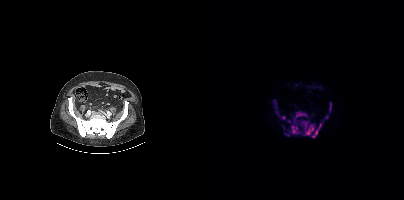
Coordinates are pixels of the whole 404×200 image, on the PET (right) panel. (showing 7 of 9 foci) PSMA-avid tumor lesion bounding boxes (x1, y1, x2, y2): x1=300 y1=120 x2=323 y2=137 | x1=291 y1=111 x2=307 y2=134 | x1=329 y1=102 x2=331 y2=111 | x1=325 y1=115 x2=328 y2=119 | x1=285 y1=133 x2=289 y2=136. Small PSMA-avid foci (2 to 4 PET voxels across) near (center x, center y): (283, 117) | (289, 121).
modality: PSMA PET/CT | tracer: [18F]PSMA-1007 | view: axial